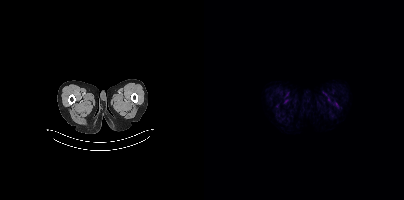
{"modality":"PSMA PET/CT","view":"axial","tracer":"[18F]PSMA-1007","image_size":[404,200],"boxes_on":"pet_panel","coord_format":"x0,y0,x1,y1","psma_avid_lesions":false}